Technique: Left: CT. Right: PSMA PET, same axial level, [18F]PSMA-1007 tracer. slice position z = -1586 mm.
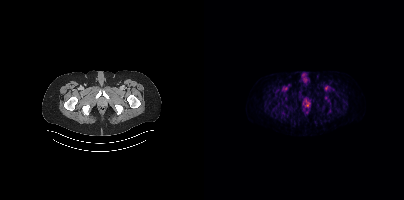
Findings: Only PSMA-avid lesion pieces thinner than 2 PET voxels on this slice (not listed).